Technique: Two-panel axial: CT | PSMA PET, 18F-PSMA tracer. slice position z = 1442 mm. PET matrix 168×168, 4.1 mm in-plane voxel size.
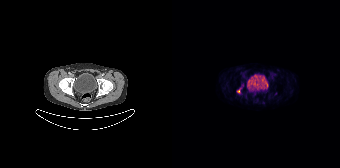
Findings: Coordinates are pixels of the whole 340×168 image, on the PET (right) panel. (showing 2 of 3 foci) PSMA-avid tumor lesion bounding box (x1, y1, x2, y2): x1=237 y1=88 x2=240 y2=93. Small PSMA-avid focus (2 to 4 PET voxels across) near (center x, center y): (263, 102).